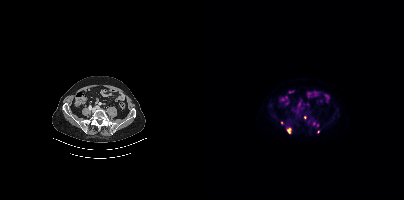
- Two-panel axial: CT | PSMA PET, [18F]PSMA-1007 tracer
- acquired on Siemens Biograph mCT Flow 20
Findings: Coordinates are pixels of the whole 404×200 image, on the PET (right) panel. PSMA-avid tumor lesion bounding box (x0, y0)-(x1, y1): (287, 128)-(290, 133). Small PSMA-avid foci (2 to 4 PET voxels across) near (center x, center y): (305, 117) / (313, 123) / (318, 131).